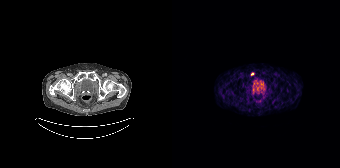
Findings: Coordinates are pixels of the whole 340×168 image, on the PET (right) panel. Small PSMA-avid focus (2 to 4 PET voxels across) near (center x, center y): (252, 74).
- Left: CT. Right: PSMA PET, same axial level, [68Ga]Ga-PSMA-11 tracer
- acquired on Siemens Biograph 64-4R TruePoint
- PET matrix 168×168, 4.1 mm in-plane voxel size